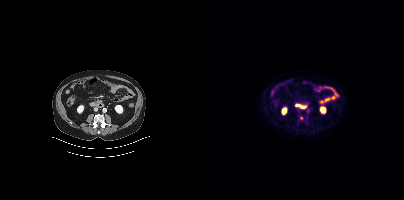
Only PSMA-avid lesion pieces thinner than 2 PET voxels on this slice (not listed).